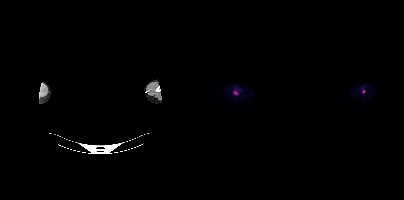
- an anonymization step blacked out a rectangle over the head in this scan
- Left: CT. Right: PSMA PET, same axial level, 18F-PSMA tracer
- PET matrix 200×200, 4.1 mm in-plane voxel size
Findings: Coordinates are pixels of the whole 404×200 image, on the PET (right) panel. Small PSMA-avid foci (2 to 4 PET voxels across) near (center x, center y): (235, 92); (363, 91).